modality: PSMA PET/CT | tracer: 18F | view: axial
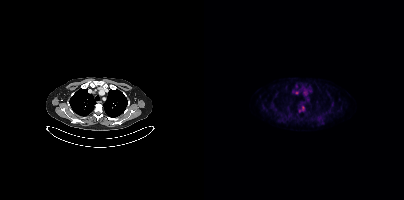
Coordinates are pixels of the whole 404×200 image, on the PET (right) panel. PSMA-avid tumor lesion bounding box (x0,y0,x1,y1): [299,106,304,112]. Small PSMA-avid focus (2 to 4 PET voxels across) near (center x, center y): (296, 92).